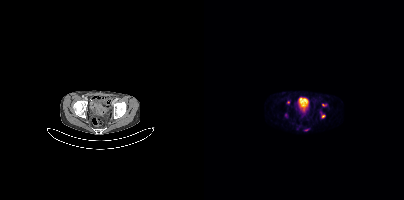
Findings: Coordinates are pixels of the whole 404×200 image, on the PET (right) panel. (showing 3 of 4 foci) Small PSMA-avid foci (2 to 4 PET voxels across) near (center x, center y): (323, 116); (323, 105); (288, 102).
Technique: Left: CT. Right: PSMA PET, same axial level, 68Ga tracer. acquired on Siemens Biograph mCT Flow 20. slice 63 of 393. PET matrix 200×200, 4.1 mm in-plane voxel size.